modality: PSMA PET/CT | tracer: [18F]PSMA-1007 | view: axial | PET matrix: 200×200
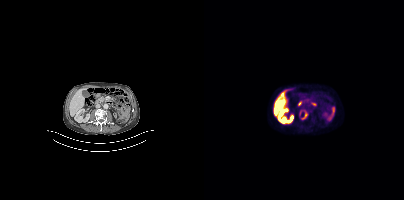
Coordinates are pixels of the whole 404×200 image, on the PET (right) panel. PSMA-avid tumor lesion bounding box (x0,y0,x1,y1): [299,110,308,119].